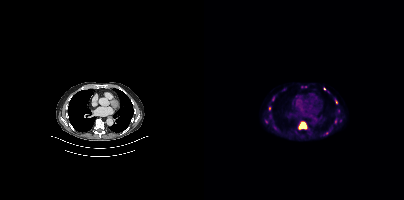
Technique: Paired axial CT (left) and PSMA PET (right), 18F-PSMA tracer. PET matrix 200×200, 4.1 mm in-plane voxel size.
Findings: Coordinates are pixels of the whole 404×200 image, on the PET (right) panel. (showing 3 of 6 foci) PSMA-avid tumor lesion bounding box (x1, y1, x2, y2): x1=299 y1=122 x2=306 y2=129. Small PSMA-avid foci (2 to 4 PET voxels across) near (center x, center y): (324, 89); (269, 108).